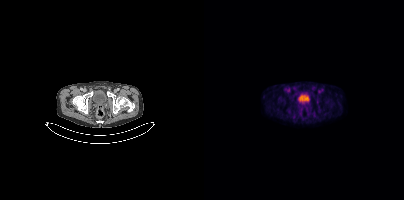
Only PSMA-avid lesion pieces thinner than 2 PET voxels on this slice (not listed).